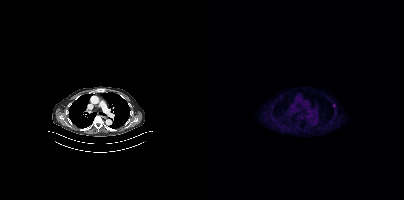
Findings: Coordinates are pixels of the whole 404×200 image, on the PET (right) panel. Small PSMA-avid focus (2 to 4 PET voxels across) near (center x, center y): (334, 105).
Technique: Two-panel axial: CT | PSMA PET, 18F tracer. acquired on Siemens Biograph mCT Flow 20. PET matrix 200×200, 4.1 mm in-plane voxel size.